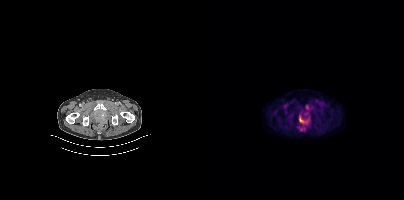
{"modality":"PSMA PET/CT","view":"axial","tracer":"18F-PSMA","image_size":[404,200],"boxes_on":"pet_panel","coord_format":"x0,y0,x1,y1","lesion_bboxes":[],"small_foci_centers":[[300,120]]}